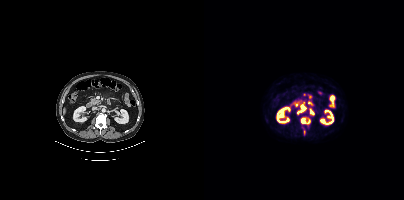
Coordinates are pixels of the whole 404×200 image, on the PET (right) panel. PSMA-avid tumor lesion bounding boxes:
| # | x0 | y0 | x1 | y1 |
|---|---|---|---|---|
| 1 | 297 | 105 | 306 | 113 |
| 2 | 301 | 118 | 305 | 123 |
| 3 | 310 | 109 | 314 | 114 |
Small PSMA-avid focus (2 to 4 PET voxels across) near (center x, center y): (308, 121).
Paired axial CT (left) and PSMA PET (right), 18F tracer. Slice position z = -1313 mm.